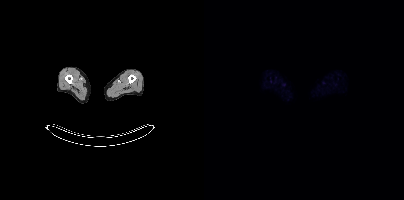
Technique: Left: CT. Right: PSMA PET, same axial level, 18F tracer. slice position z = -1193 mm. PET matrix 200×200, 4.1 mm in-plane voxel size.
Findings: Negative for PSMA-avid disease on this slice.